Left: CT. Right: PSMA PET, same axial level, 18F-PSMA tracer. Acquired on Siemens Biograph mCT Flow 20.
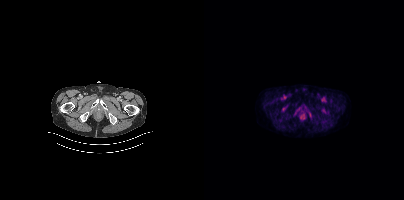
No PSMA-avid tumor lesions on this slice.